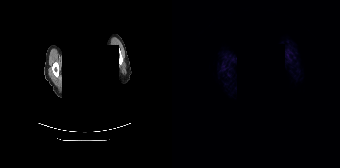
{"modality":"PSMA PET/CT","view":"axial","tracer":"68Ga","image_size":[340,168],"boxes_on":"pet_panel","coord_format":"x0,y0,x1,y1","redaction":"head region blacked out before release","psma_avid_lesions":false}